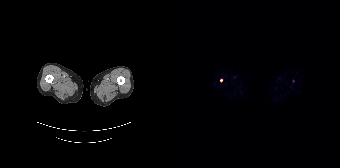
{"modality":"PSMA PET/CT","view":"axial","tracer":"[18F]PSMA-1007","image_size":[340,168],"boxes_on":"pet_panel","coord_format":"x0,y0,x1,y1","partial":true,"lesion_bboxes":[]}